- Paired axial CT (left) and PSMA PET (right), 18F tracer
- acquired on Siemens Biograph mCT Flow 20
- PET matrix 200×200, 4.1 mm in-plane voxel size
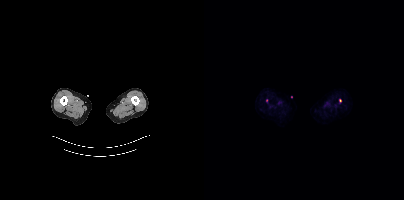
Findings: Coordinates are pixels of the whole 404×200 image, on the PET (right) panel. Small PSMA-avid foci (2 to 4 PET voxels across) near (center x, center y): (340, 100); (266, 100).